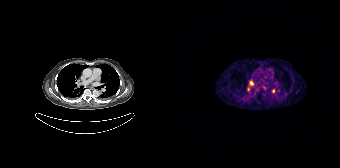
Coordinates are pixels of the whole 340×168 image, on the PET (right) panel. PSMA-avid tumor lesion bounding boxes:
| # | x0 | y0 | x1 | y1 |
|---|---|---|---|---|
| 1 | 250 | 81 | 253 | 85 |
| 2 | 247 | 86 | 250 | 91 |
Small PSMA-avid focus (2 to 4 PET voxels across) near (center x, center y): (273, 90).
Paired axial CT (left) and PSMA PET (right), 68Ga-PSMA tracer. Acquired on Siemens Biograph 64-4R TruePoint. PET matrix 168×168, 4.1 mm in-plane voxel size.